Left: CT. Right: PSMA PET, same axial level, 18F-PSMA tracer. Slice 122 of 450.
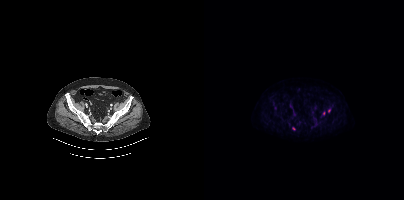
Coordinates are pixels of the whole 404×200 image, on the PET (right) panel. (showing 1 of 3 foci) Small PSMA-avid focus (2 to 4 PET voxels across) near (center x, center y): (293, 128).